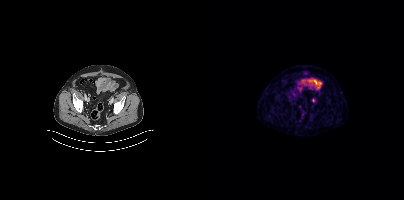
modality: PSMA PET/CT | tracer: 68Ga | view: axial | PET matrix: 200×200
Coordinates are pixels of the whole 404×200 image, on the PET (right) panel. Small PSMA-avid focus (2 to 4 PET voxels across) near (center x, center y): (313, 99).